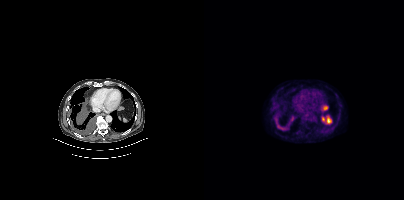
Findings: Coordinates are pixels of the whole 404×200 image, on the PET (right) panel. PSMA-avid tumor lesion bounding boxes (x0, y0)-(x1, y1): (273, 116)-(287, 130) / (289, 115)-(295, 122).
- Paired axial CT (left) and PSMA PET (right), 18F-PSMA tracer
- slice position z = -1106 mm